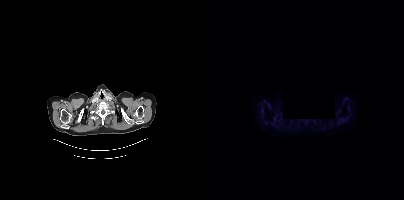
{"modality":"PSMA PET/CT","view":"axial","tracer":"18F","image_size":[404,200],"boxes_on":"pet_panel","coord_format":"x0,y0,x1,y1","psma_avid_lesions":false,"de-identification":"privacy mask (black rectangle)"}